Technique: Two-panel axial: CT | PSMA PET, 68Ga-PSMA tracer.
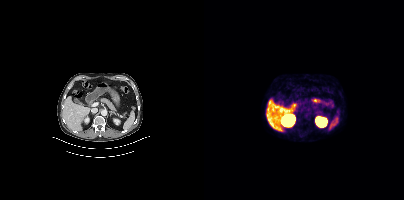
Findings: No tumor lesions annotated on this slice.